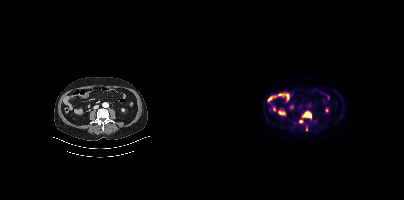
Technique: Two-panel axial: CT | PSMA PET, [18F]PSMA-1007 tracer. acquired on Siemens Biograph mCT Flow 20. slice position z = -1341 mm.
Findings: Coordinates are pixels of the whole 404×200 image, on the PET (right) panel. PSMA-avid tumor lesion bounding boxes (x0,y0,x1,y1): [303,111,311,117], [300,120,303,124]. Small PSMA-avid foci (2 to 4 PET voxels across) near (center x, center y): (313, 120), (306, 129).